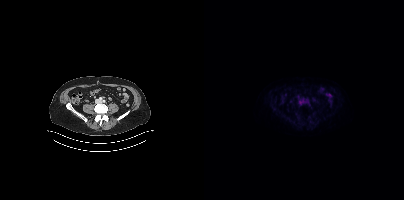
Technique: Left: CT. Right: PSMA PET, same axial level, 18F tracer. acquired on Siemens Biograph mCT Flow 20. PET matrix 200×200, 4.1 mm in-plane voxel size.
Findings: This slice has no annotated PSMA-avid lesion.